Technique: Left: CT. Right: PSMA PET, same axial level, [18F]PSMA-1007 tracer. PET matrix 200×200, 4.1 mm in-plane voxel size.
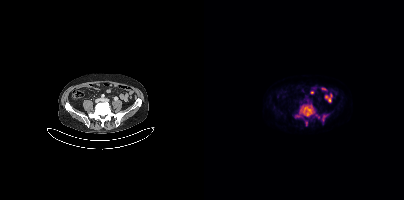
Findings: Coordinates are pixels of the whole 404×200 image, on the PET (right) panel. (showing 3 of 5 foci) PSMA-avid tumor lesion bounding boxes (x0,y0,x1,y1): [296,104,314,117]; [322,114,327,121]. Small PSMA-avid focus (2 to 4 PET voxels across) near (center x, center y): (306, 123).